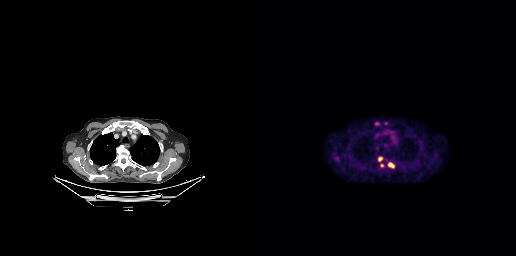
Coordinates are pixels of the whole 516×256 image, on the PET (right) panel. (showing 3 of 4 foci) PSMA-avid tumor lesion bounding box (x1, y1, x2, y2): x1=389 y1=163 x2=393 y2=166. Small PSMA-avid foci (2 to 4 PET voxels across) near (center x, center y): (376, 123) / (380, 159). Paired axial CT (left) and PSMA PET (right), 18F-PSMA tracer. Slice position z = -211 mm. PET matrix 256×256, 2.7 mm in-plane voxel size.